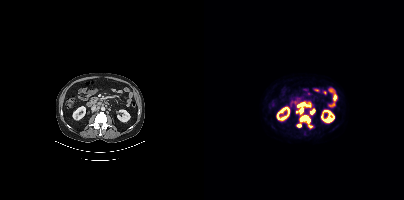
modality: PSMA PET/CT | tracer: [18F]PSMA-1007 | view: axial
Coordinates are pixels of the whole 404×200 image, on the PET (right) panel. PSMA-avid tumor lesion bounding boxes (x1, y1, x2, y2): x1=300 y1=115 x2=310 y2=122 | x1=299 y1=107 x2=303 y2=113 | x1=310 y1=109 x2=315 y2=114 | x1=298 y1=103 x2=304 y2=106 | x1=297 y1=124 x2=301 y2=127 | x1=306 y1=104 x2=310 y2=107. Small PSMA-avid foci (2 to 4 PET voxels across) near (center x, center y): (310, 126) | (296, 111).